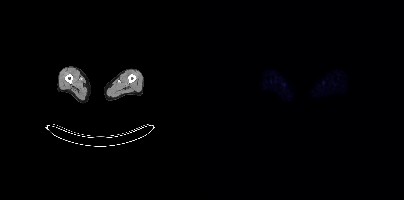
Paired axial CT (left) and PSMA PET (right), [18F]PSMA-1007 tracer. No PSMA-avid tumor lesions on this slice.